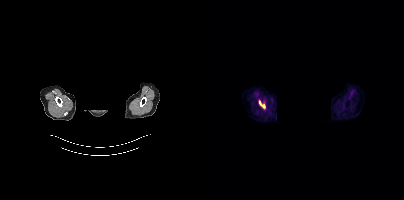
Two-panel axial: CT | PSMA PET, 18F-PSMA tracer. Slice position z = -984 mm. Face de-identified by blanking a block of the head.
Coordinates are pixels of the whole 404×200 image, on the PET (right) panel. PSMA-avid tumor lesion bounding boxes:
| # | x0 | y0 | x1 | y1 |
|---|---|---|---|---|
| 1 | 259 | 101 | 264 | 108 |